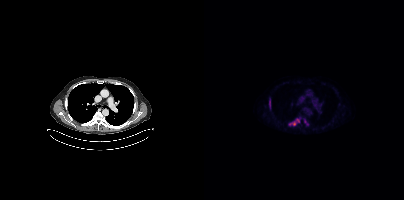
Coordinates are pixels of the whole 404×200 image, on the PET (right) panel. (showing 3 of 4 foci) PSMA-avid tumor lesion bounding boxes (x1, y1, x2, y2): x1=289 y1=118 x2=299 y2=125 | x1=269 y1=99 x2=270 y2=108. Small PSMA-avid focus (2 to 4 PET voxels across) near (center x, center y): (305, 121). Two-panel axial: CT | PSMA PET, [18F]PSMA-1007 tracer. Acquired on Siemens Biograph mCT Flow 20. Slice position z = 260 mm.